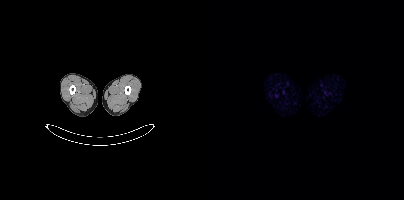
This slice has no annotated PSMA-avid lesion.